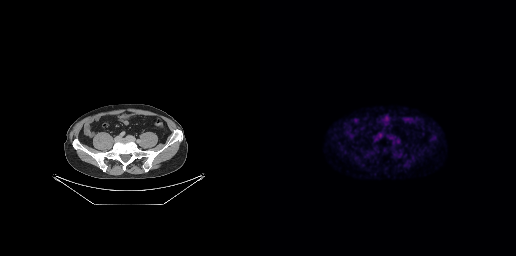
No tumor lesions annotated on this slice.